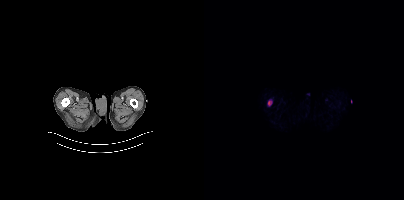
{"modality":"PSMA PET/CT","view":"axial","tracer":"[18F]PSMA-1007","image_size":[404,200],"boxes_on":"pet_panel","coord_format":"x0,y0,x1,y1","lesion_bboxes":[[268,101,271,105]]}